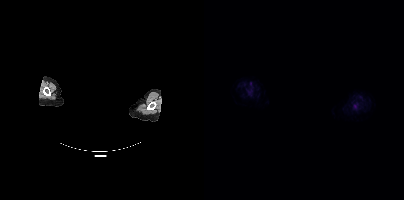
Negative for PSMA-avid disease on this slice.
An anonymization step blacked out a rectangle over the head in this scan.